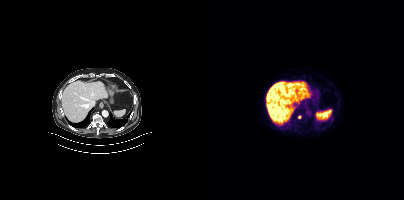
Coordinates are pixels of the whole 404×200 image, on the PET (right) panel. Small PSMA-avid focus (2 to 4 PET voxels across) near (center x, center y): (299, 117).